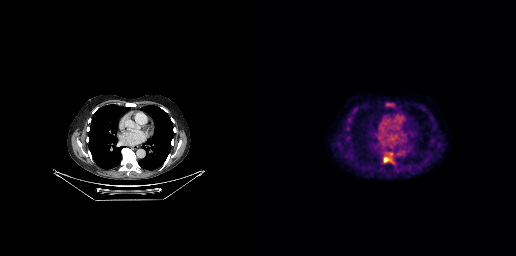
{"modality":"PSMA PET/CT","view":"axial","tracer":"[18F]PSMA-1007","image_size":[516,256],"boxes_on":"pet_panel","coord_format":"x0,y0,x1,y1","lesion_bboxes":[[383,152,394,164]],"small_foci_centers":[[347,137]]}